modality: PSMA PET/CT | tracer: [18F]PSMA-1007 | view: axial
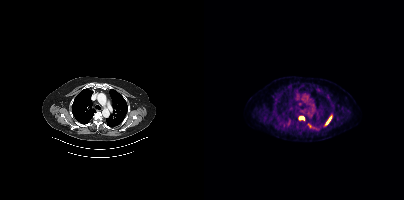
Coordinates are pixels of the whole 404×200 image, on the PET (right) panel. PSMA-avid tumor lesion bounding boxes (x0, y0)-(x1, y1): (326, 116)-(331, 124); (299, 116)-(304, 119); (308, 124)-(314, 128).